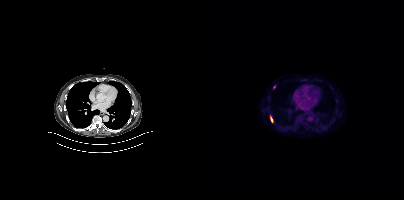
- Paired axial CT (left) and PSMA PET (right), 18F tracer
- acquired on Siemens Biograph mCT Flow 20
- slice position z = -579 mm
Findings: Coordinates are pixels of the whole 404×200 image, on the PET (right) panel. PSMA-avid tumor lesion bounding box (x0, y0)-(x1, y1): (271, 117)-(272, 122). Small PSMA-avid focus (2 to 4 PET voxels across) near (center x, center y): (274, 87).